Privacy masking, with the pixels inside a rectangle set to black. Two-panel axial: CT | PSMA PET, 18F-PSMA tracer. Slice 403 of 454.
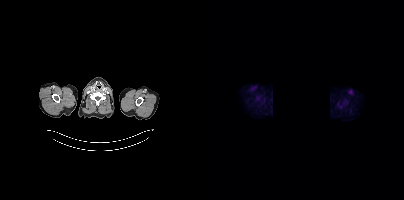
Negative for PSMA-avid disease on this slice.